Technique: Paired axial CT (left) and PSMA PET (right), 18F-PSMA tracer. acquired on Siemens Biograph 64-4R TruePoint.
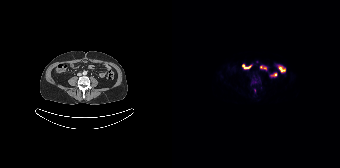
Findings: Only PSMA-avid lesion pieces thinner than 2 PET voxels on this slice (not listed).